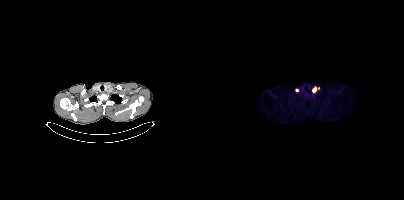
- Left: CT. Right: PSMA PET, same axial level, 18F tracer
Findings: Coordinates are pixels of the whole 404×200 image, on the PET (right) panel. (showing 2 of 3 foci) PSMA-avid tumor lesion bounding box (x1, y1, x2, y2): x1=312 y1=86 x2=316 y2=92. Small PSMA-avid focus (2 to 4 PET voxels across) near (center x, center y): (297, 90).